Technique: Left: CT. Right: PSMA PET, same axial level, 68Ga tracer. acquired on GE Discovery 690. slice 64 of 263. PET matrix 256×256, 2.7 mm in-plane voxel size.
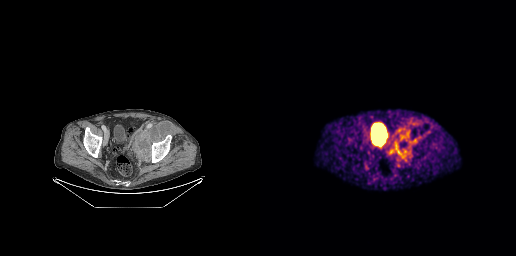
Findings: Coordinates are pixels of the whole 516×256 image, on the PET (right) panel. PSMA-avid tumor lesion bounding box (x0,y0,x1,y1): [394,144,409,160].